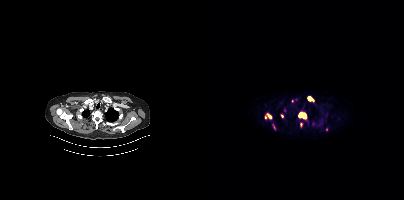
Findings: Coordinates are pixels of the whole 404×200 image, on the PET (right) panel. (showing 6 of 8 foci) PSMA-avid tumor lesion bounding boxes (x1, y1, x2, y2): x1=298 y1=111 x2=306 y2=119 | x1=307 y1=96 x2=314 y2=102 | x1=265 y1=113 x2=271 y2=119. Small PSMA-avid foci (2 to 4 PET voxels across) near (center x, center y): (301, 124) | (282, 115) | (292, 100).
- Left: CT. Right: PSMA PET, same axial level, [18F]PSMA-1007 tracer
- slice 360 of 444
- PET matrix 200×200, 4.1 mm in-plane voxel size